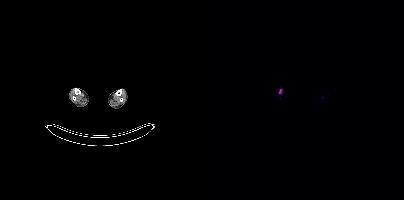
Coordinates are pixels of the whole 404×200 image, on the PET (right) panel. Small PSMA-avid focus (2 to 4 PET voxels across) near (center x, center y): (280, 92). Paired axial CT (left) and PSMA PET (right), [18F]PSMA-1007 tracer. Slice position z = -1733 mm. PET matrix 200×200, 4.1 mm in-plane voxel size.